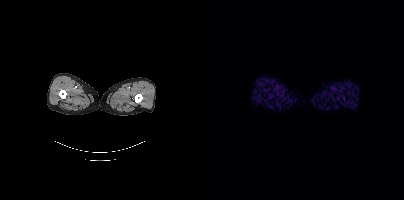
Technique: Two-panel axial: CT | PSMA PET, 18F-PSMA tracer. slice 11 of 448. PET matrix 200×200, 4.1 mm in-plane voxel size.
Findings: Negative for PSMA-avid disease on this slice.